Technique: Left: CT. Right: PSMA PET, same axial level, [18F]PSMA-1007 tracer. acquired on Siemens Biograph mCT Flow 20.
Note: De-identified by setting a box covering the face to black before release.
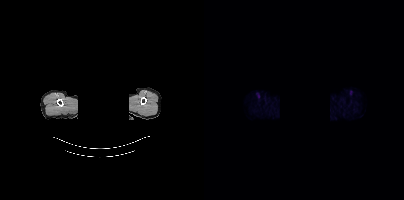
Findings: No tumor lesions annotated on this slice.